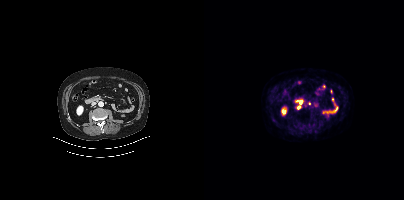
- Two-panel axial: CT | PSMA PET, 18F-PSMA tracer
- PET matrix 200×200, 4.1 mm in-plane voxel size
Findings: Coordinates are pixels of the whole 404×200 image, on the PET (right) panel. (showing 2 of 3 foci) Small PSMA-avid foci (2 to 4 PET voxels across) near (center x, center y): (301, 102); (298, 107).